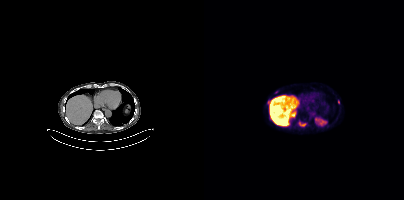
Coordinates are pixels of the whole 404×200 image, on the PET (right) panel. PSMA-avid tumor lesion bounding box (x1, y1, x2, y2): x1=299 y1=122 x2=305 y2=126. Small PSMA-avid foci (2 to 4 PET voxels across) near (center x, center y): (276, 92); (338, 102); (268, 101).